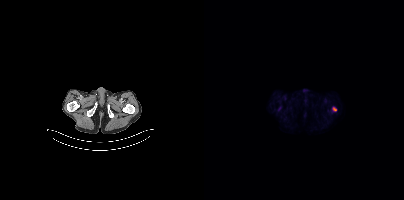
Coordinates are pixels of the whole 404×200 image, on the PET (right) panel. Small PSMA-avid focus (2 to 4 PET voxels across) near (center x, center y): (335, 109).